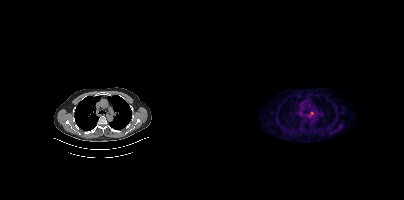
{"modality":"PSMA PET/CT","view":"axial","tracer":"68Ga-PSMA","image_size":[404,200],"boxes_on":"pet_panel","coord_format":"x0,y0,x1,y1","lesion_bboxes":[],"small_foci_centers":[[311,113]]}